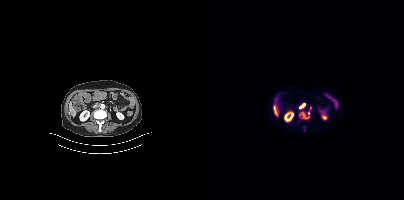
Paired axial CT (left) and PSMA PET (right), 18F tracer. PET matrix 200×200, 4.1 mm in-plane voxel size. Coordinates are pixels of the whole 404×200 image, on the PET (right) panel. (showing 2 of 4 foci) PSMA-avid tumor lesion bounding box (x0,y0,x1,y1): [299,104,305,108]. Small PSMA-avid focus (2 to 4 PET voxels across) near (center x, center y): (308, 112).